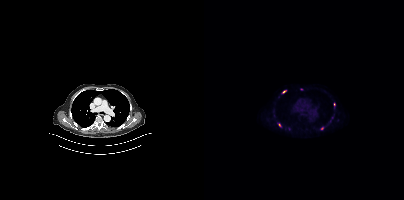
modality: PSMA PET/CT | tracer: 18F | view: axial
Coordinates are pixels of the whole 404×200 image, on the PET (right) panel. (showing 2 of 4 foci) Small PSMA-avid foci (2 to 4 PET voxels across) near (center x, center y): (279, 125) / (284, 91).